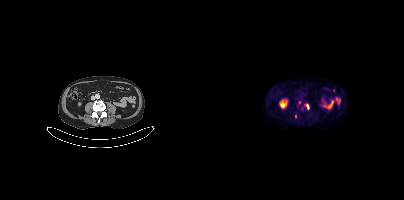
{"image_size":[404,200],"boxes_on":"pet_panel","coord_format":"x0,y0,x1,y1","lesion_bboxes":[[305,104,309,109]],"small_foci_centers":[[295,116],[299,102]],"modality":"PSMA PET/CT","view":"axial","tracer":"18F"}